Paired axial CT (left) and PSMA PET (right), [18F]PSMA-1007 tracer. Acquired on Siemens Biograph mCT Flow 20.
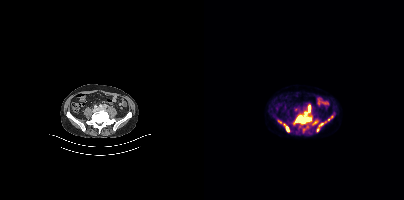
Coordinates are pixels of the whole 404×200 image, on the PET (right) panel. (showing 6 of 8 foci) PSMA-avid tumor lesion bounding boxes (x0, y0)-(x1, y1): (294, 112)-(311, 123) | (284, 124)-(289, 131) | (309, 105)-(310, 111). Small PSMA-avid foci (2 to 4 PET voxels across) near (center x, center y): (320, 124) | (317, 129) | (315, 122).